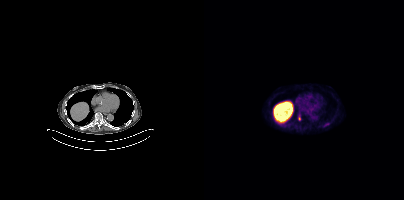
{"image_size":[404,200],"boxes_on":"pet_panel","coord_format":"x0,y0,x1,y1","lesion_bboxes":[],"small_foci_centers":[[299,118]],"modality":"PSMA PET/CT","view":"axial","tracer":"[18F]PSMA-1007"}